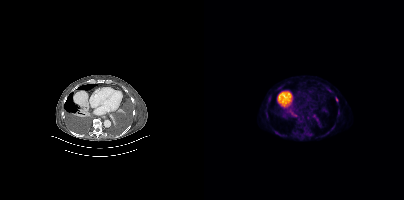
Technique: Left: CT. Right: PSMA PET, same axial level, 18F-PSMA tracer. PET matrix 200×200, 4.1 mm in-plane voxel size.
Findings: Coordinates are pixels of the whole 404×200 image, on the PET (right) panel. (showing 5 of 7 foci) PSMA-avid tumor lesion bounding boxes (x0,y0,x1,y1): [312,114,318,121] [291,112,297,116] [307,133,311,136] [336,97,338,101]. Small PSMA-avid focus (2 to 4 PET voxels across) near (center x, center y): (304, 127).